Technique: Two-panel axial: CT | PSMA PET, 18F-PSMA tracer. slice position z = -1228 mm. PET matrix 200×200, 4.1 mm in-plane voxel size.
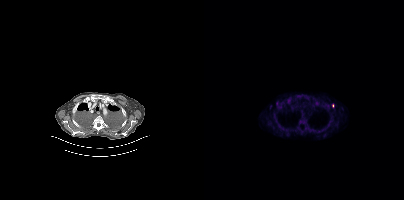
Findings: Coordinates are pixels of the whole 404×200 image, on the PET (right) panel. (showing 3 of 5 foci) Small PSMA-avid foci (2 to 4 PET voxels across) near (center x, center y): (333, 105) / (288, 101) / (277, 103).